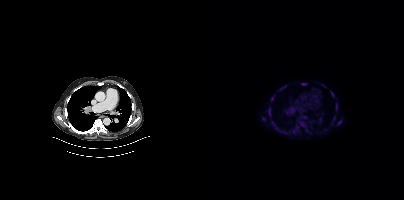
Findings: Coordinates are pixels of the whole 404×200 image, on the PET (right) panel. (showing 14 of 16 foci) PSMA-avid tumor lesion bounding boxes (x0,y0,x1,y1): [299,121,306,127], [286,107,291,114], [268,108,271,116], [336,104,337,109], [302,116,306,118], [302,83,306,84], [331,92,333,96], [272,121,273,125]. Small PSMA-avid foci (2 to 4 PET voxels across) near (center x, center y): (339, 122), (272, 98), (297, 127), (263, 119), (284, 86), (281, 88).
Technique: Two-panel axial: CT | PSMA PET, [18F]PSMA-1007 tracer. slice 302 of 427. PET matrix 200×200, 4.1 mm in-plane voxel size.